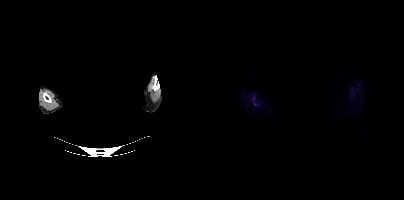
An anonymization step blacked out a rectangle over the head in this scan. Two-panel axial: CT | PSMA PET, 18F tracer. Acquired on Siemens Biograph mCT Flow 20. Slice 437 of 466. Coordinates are pixels of the whole 404×200 image, on the PET (right) panel. Small PSMA-avid focus (2 to 4 PET voxels across) near (center x, center y): (255, 104).